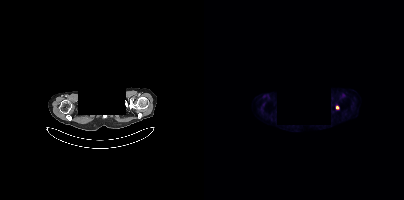
Coordinates are pixels of the whole 404×200 image, on the PET (right) panel. Small PSMA-avid focus (2 to 4 PET voxels across) near (center x, center y): (337, 107). A rectangular block over the head has been blanked out for de-identification. Two-panel axial: CT | PSMA PET, 18F-PSMA tracer. Slice position z = -1122 mm.